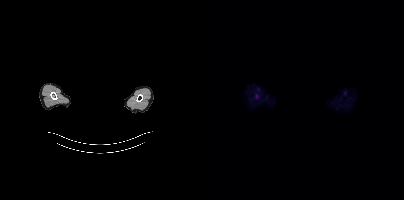
Technique: Paired axial CT (left) and PSMA PET (right), 18F tracer. slice position z = -144 mm. PET matrix 200×200, 4.1 mm in-plane voxel size.
Note: Privacy masking over the head, with the pixels inside a rectangle set to black.
Findings: Negative for PSMA-avid disease on this slice.